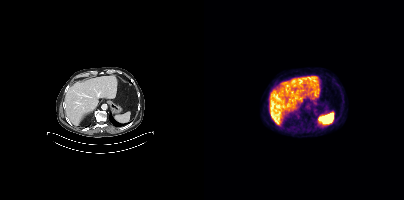
No tumor lesions annotated on this slice. Paired axial CT (left) and PSMA PET (right), 68Ga-PSMA tracer. PET matrix 200×200, 4.1 mm in-plane voxel size.